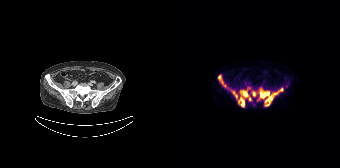
Coordinates are pixels of the whole 340×168 image, on the PET (right) panel. (showing 4 of 5 foci) PSMA-avid tumor lesion bounding boxes (x0,y0,x1,y1): [257,87,283,106]; [232,87,251,107]; [218,76,228,89]; [252,91,256,96].